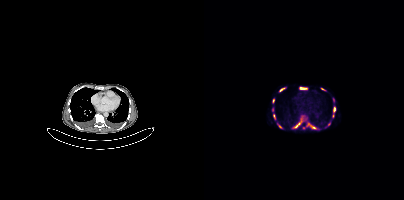
- Two-panel axial: CT | PSMA PET, [68Ga]Ga-PSMA-11 tracer
- slice position z = -721 mm
Findings: Coordinates are pixels of the whole 404×200 image, on the PET (right) panel. (showing 11 of 13 foci) PSMA-avid tumor lesion bounding boxes (x1, y1, x2, y2): x1=294 y1=121 x2=301 y2=127 | x1=308 y1=123 x2=316 y2=129 | x1=300 y1=87 x2=306 y2=89 | x1=333 y1=106 x2=335 y2=111 | x1=280 y1=88 x2=284 y2=91 | x1=321 y1=88 x2=325 y2=90. Small PSMA-avid foci (2 to 4 PET voxels across) near (center x, center y): (272, 109) | (333, 115) | (280, 127) | (273, 101) | (333, 100).